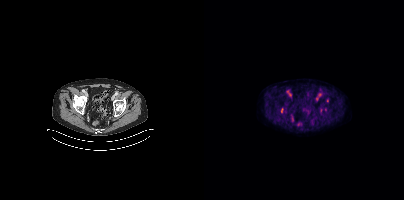
Coordinates are pixels of the whole 404×200 image, on the PET (right) panel. PSMA-avid tumor lesion bounding box (x0, y0)-(x1, y1): (281, 108)-(283, 113). Small PSMA-avid focus (2 to 4 PET voxels across) near (center x, center y): (327, 100). Paired axial CT (left) and PSMA PET (right), 18F tracer. Slice position z = -768 mm. PET matrix 200×200, 4.1 mm in-plane voxel size.